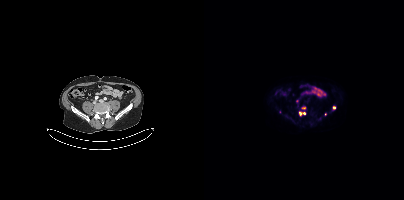
Coordinates are pixels of the whole 404×200 image, on the PET (right) panel. (showing 5 of 6 foci) PSMA-avid tumor lesion bounding box (x0, y0)-(x1, y1): (299, 112)-(305, 115). Small PSMA-avid foci (2 to 4 PET voxels across) near (center x, center y): (334, 107) | (297, 101) | (303, 107) | (325, 114).